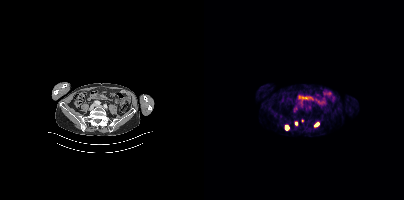
Coordinates are pixels of the whole 404×200 image, on the PET (right) panel. PSMA-avid tumor lesion bounding boxes (x0, y0)-(x1, y1): (284, 124)-(289, 130); (314, 122)-(319, 126); (294, 121)-(298, 125). Small PSMA-avid focus (2 to 4 PET voxels across) near (center x, center y): (302, 120).